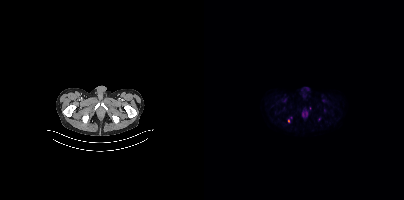
Technique: Two-panel axial: CT | PSMA PET, 18F tracer. acquired on Siemens Biograph mCT Flow 20. slice 38 of 377.
Findings: Coordinates are pixels of the whole 404×200 image, on the PET (right) panel. Small PSMA-avid focus (2 to 4 PET voxels across) near (center x, center y): (288, 121).